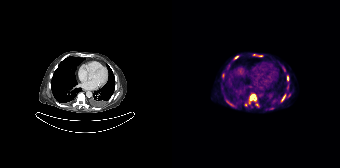
Coordinates are pixels of the whole 340×168 image, on the PET (right) panel. (showing 10 of 12 foci) PSMA-avid tumor lesion bounding boxes (x0,y0,x1,y1): [248,93,256,103], [222,73,224,78], [283,94,285,99], [226,101,232,105], [287,76,288,80], [283,67,285,71]. Small PSMA-avid foci (2 to 4 PET voxels across) near (center x, center y): (256, 104), (236, 57), (260, 55), (245, 105).